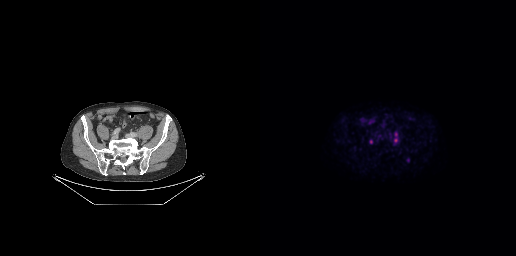
Coordinates are pixels of the whole 516×256 image, on the PET (right) panel. Small PSMA-avid foci (2 to 4 PET voxels across) near (center x, center y): (395, 140); (395, 134); (370, 141). Two-panel axial: CT | PSMA PET, 18F tracer. Acquired on GE Discovery 690. Slice position z = -559 mm. PET matrix 256×256, 2.7 mm in-plane voxel size.